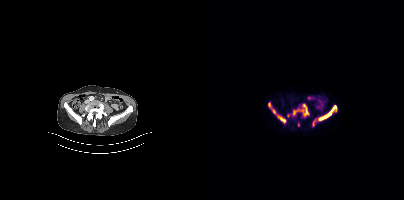
Coordinates are pixels of the whole 404×200 image, on the PET (right) panel. PSMA-avid tumor lesion bounding boxes (x1, y1, x2, y2): x1=292 y1=104 x2=309 y2=117 | x1=318 y1=105 x2=337 y2=120 | x1=268 y1=102 x2=286 y2=123 | x1=312 y1=119 x2=315 y2=126. Small PSMA-avid foci (2 to 4 PET voxels across) near (center x, center y): (288, 115) | (298, 124).